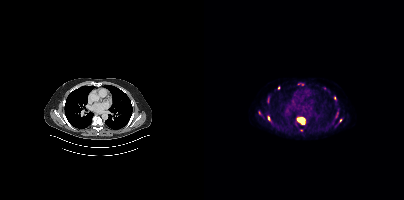
modality: PSMA PET/CT | tracer: 18F-PSMA | view: axial | PET matrix: 200×200
Coordinates are pixels of the whole 404×200 image, on the PET (right) panel. (showing 4 of 5 foci) PSMA-avid tumor lesion bounding boxes (x1, y1, x2, y2): x1=296 y1=117 x2=305 y2=124; x1=268 y1=116 x2=269 y2=120. Small PSMA-avid foci (2 to 4 PET voxels across) near (center x, center y): (334, 98); (340, 120).